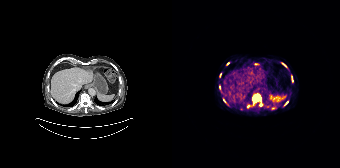
{"modality":"PSMA PET/CT","view":"axial","tracer":"[68Ga]Ga-PSMA-11","image_size":[340,168],"boxes_on":"pet_panel","coord_format":"x0,y0,x1,y1","partial":true,"lesion_bboxes":[[253,94,260,102],[282,63,286,66],[292,77,293,81]],"small_foci_centers":[[224,100],[219,87],[286,103],[248,106],[227,63]]}